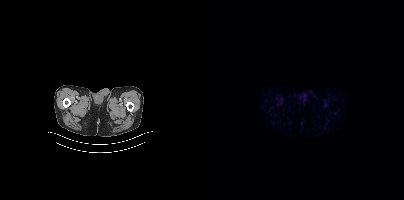
This slice has no annotated PSMA-avid lesion.